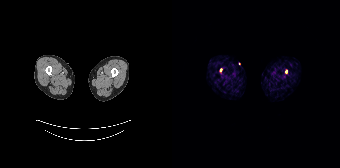
Two-panel axial: CT | PSMA PET, 68Ga-PSMA tracer. Acquired on Siemens Biograph 64-4R TruePoint. Coordinates are pixels of the whole 340×168 image, on the PET (right) panel. Small PSMA-avid foci (2 to 4 PET voxels across) near (center x, center y): (286, 71); (220, 70).